Left: CT. Right: PSMA PET, same axial level, 68Ga-PSMA tracer. PET matrix 200×200, 4.1 mm in-plane voxel size.
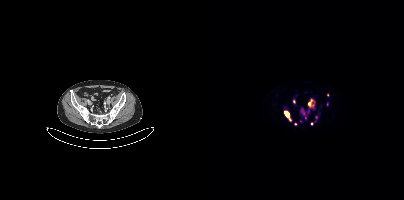
Coordinates are pixels of the whole 404×200 image, on the PET (right) panel. (showing 10 of 11 foci) PSMA-avid tumor lesion bounding boxes (x0,y0,x1,y1): [308,100,314,107]; [284,111,291,121]; [302,112,306,119]; [308,109,310,113]. Small PSMA-avid foci (2 to 4 PET voxels across) near (center x, center y): (294, 101); (316, 117); (327, 95); (327, 104); (295, 123); (311, 123).